Technique: Two-panel axial: CT | PSMA PET, 18F-PSMA tracer. slice 192 of 263. PET matrix 256×256, 2.7 mm in-plane voxel size.
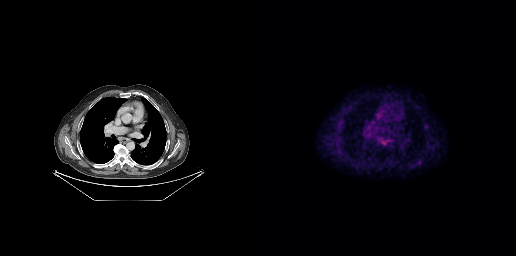
Findings: Only PSMA-avid lesion pieces thinner than 2 PET voxels on this slice (not listed).